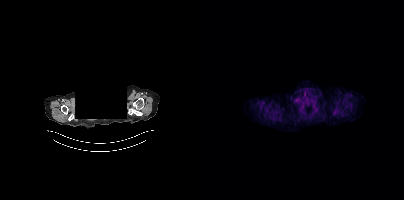
modality: PSMA PET/CT | tracer: 18F | view: axial | de-identification: face masked with black rectangle
No tumor lesions annotated on this slice.